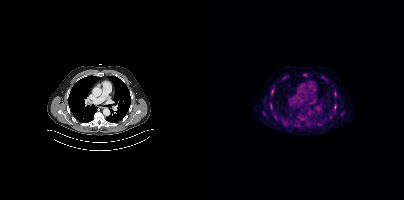
Coordinates are pixels of the whole 404×200 image, on the PET (right) panel. PSMA-avid tumor lesion bounding box (x0,y0,x1,y1): [334,105,336,109]. Small PSMA-avid foci (2 to 4 PET voxels across) near (center x, center y): (284, 77); (335, 92); (272, 91); (270, 104); (271, 108). Two-panel axial: CT | PSMA PET, [18F]PSMA-1007 tracer. Acquired on Siemens Biograph mCT Flow 20. Slice 323 of 454.